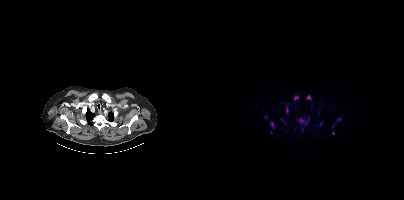
{"image_size":[404,200],"boxes_on":"pet_panel","coord_format":"x0,y0,x1,y1","partial":true,"lesion_bboxes":[[299,117,309,124],[270,121,275,128],[306,95,311,99],[294,95,298,100],[286,105,288,113],[337,117,341,121]],"small_foci_centers":[[271,132],[333,133],[265,117],[333,125],[321,123],[284,122]],"modality":"PSMA PET/CT","view":"axial","tracer":"18F"}